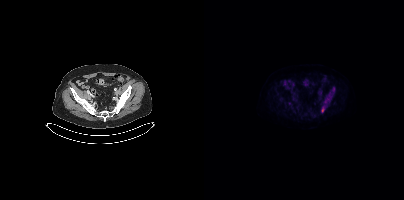
Coordinates are pixels of the whole 404×200 image, on the PET (right) panel. Small PSMA-avid focus (2 to 4 PET voxels across) near (center x, center y): (323, 109). Left: CT. Right: PSMA PET, same axial level, 18F tracer. Slice 91 of 403. PET matrix 200×200, 4.1 mm in-plane voxel size.